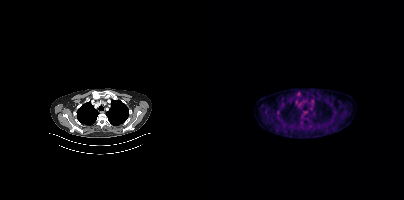
{"modality":"PSMA PET/CT","view":"axial","tracer":"18F","image_size":[404,200],"boxes_on":"pet_panel","coord_format":"x0,y0,x1,y1","psma_avid_lesions":false}